Technique: Left: CT. Right: PSMA PET, same axial level, 18F tracer. acquired on GE Discovery 690. slice 53 of 299.
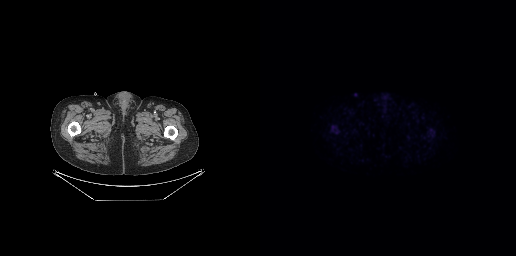
Findings: No tumor lesions annotated on this slice.